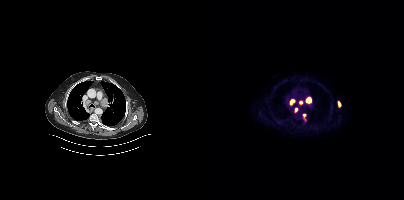
Coordinates are pixels of the whole 404×200 image, on the PET (right) panel. PSMA-avid tumor lesion bounding boxes (x0, y0)-(x1, y1): (305, 97)-(311, 103) / (289, 99)-(295, 105) / (303, 114)-(306, 120) / (338, 101)-(340, 106) / (294, 108)-(297, 112). Small PSMA-avid focus (2 to 4 PET voxels across) near (center x, center y): (300, 102). Left: CT. Right: PSMA PET, same axial level, 18F tracer.